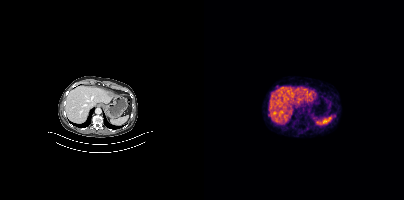
{"image_size":[404,200],"boxes_on":"pet_panel","coord_format":"x0,y0,x1,y1","psma_avid_lesions":false,"modality":"PSMA PET/CT","view":"axial","tracer":"68Ga-PSMA"}